modality: PSMA PET/CT | tracer: [18F]PSMA-1007 | view: axial
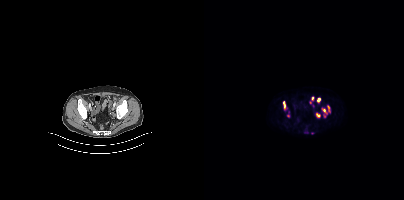
Coordinates are pixels of the whole 404×200 image, on the PET (right) panel. PSMA-avid tumor lesion bounding box (x0, y0)-(x1, y1): (283, 101)-(285, 109). Small PSMA-avid foci (2 to 4 PET voxels across) near (center x, center y): (318, 99); (317, 114); (324, 110); (312, 98); (288, 115); (328, 107).